- Paired axial CT (left) and PSMA PET (right), [18F]PSMA-1007 tracer
- PET matrix 200×200, 4.1 mm in-plane voxel size
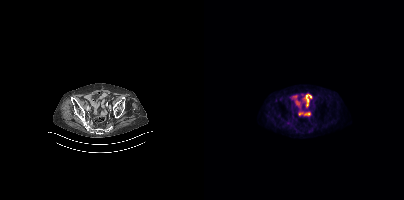
Findings: This slice has no annotated PSMA-avid lesion.